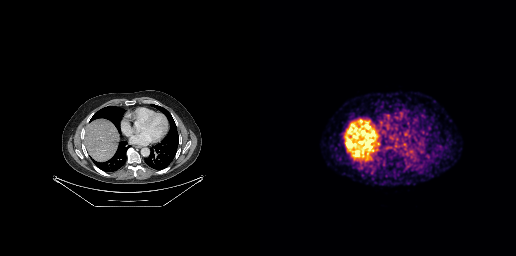
modality: PSMA PET/CT | tracer: [68Ga]Ga-PSMA-11 | view: axial | PET matrix: 256×256
No tumor lesions annotated on this slice.